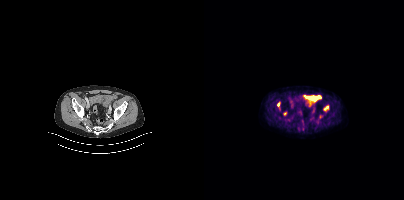
Coordinates are pixels of the whole 404×200 image, on the PET (right) panel. PSMA-avid tumor lesion bounding boxes (x0, y0)-(x1, y1): (325, 105)-(328, 110) / (277, 102)-(279, 106).